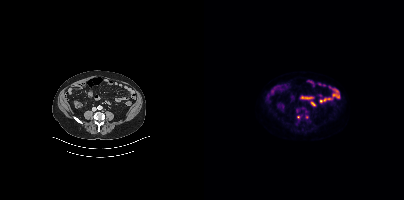
- Left: CT. Right: PSMA PET, same axial level, [18F]PSMA-1007 tracer
- acquired on Siemens Biograph mCT Flow 20
- slice 127 of 381
- PET matrix 200×200, 4.1 mm in-plane voxel size
Findings: Only PSMA-avid lesion pieces thinner than 2 PET voxels on this slice (not listed).